modality: PSMA PET/CT | tracer: 68Ga | view: axial | PET matrix: 200×200 | de-identification: privacy mask over head
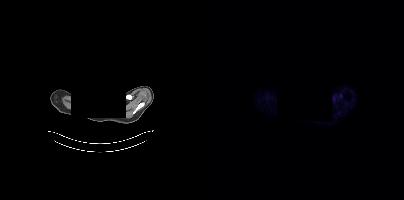
No PSMA-avid tumor lesions on this slice.